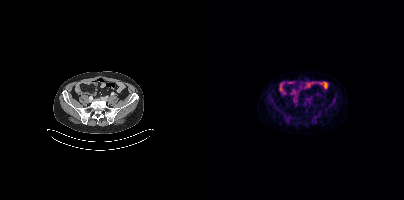
{"modality":"PSMA PET/CT","view":"axial","tracer":"18F","image_size":[404,200],"boxes_on":"pet_panel","coord_format":"x0,y0,x1,y1","psma_avid_lesions":false}